Left: CT. Right: PSMA PET, same axial level, 18F-PSMA tracer. Slice position z = -1486 mm. PET matrix 200×200, 4.1 mm in-plane voxel size.
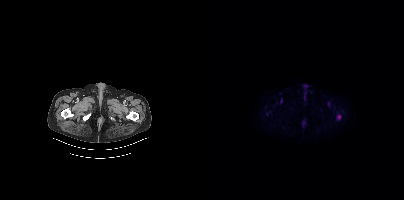
Only PSMA-avid lesion pieces thinner than 2 PET voxels on this slice (not listed).